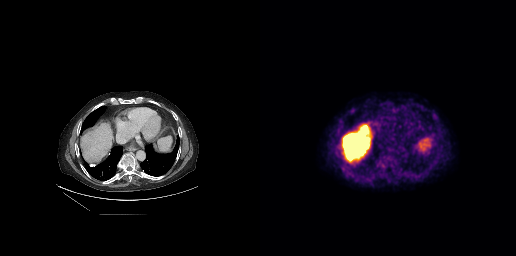
Coordinates are pixels of the whole 516×256 image, on the PET (right) panel. PSMA-avid tumor lesion bounding box (x0,y0,x1,y1): [349,107,356,114]. Paired axial CT (left) and PSMA PET (right), 18F-PSMA tracer. Slice position z = -297 mm. PET matrix 256×256, 2.7 mm in-plane voxel size.